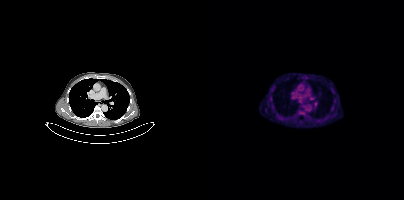
{"modality":"PSMA PET/CT","view":"axial","tracer":"18F-PSMA","image_size":[404,200],"boxes_on":"pet_panel","coord_format":"x0,y0,x1,y1","partial":true,"lesion_bboxes":[]}